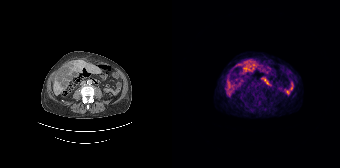
Findings: Coordinates are pixels of the whole 340×168 image, on the PET (right) panel. PSMA-avid tumor lesion bounding boxes (x0, y0)-(x1, y1): (243, 62)-(248, 70) / (250, 61)-(255, 66).
Technique: Two-panel axial: CT | PSMA PET, [68Ga]Ga-PSMA-11 tracer. acquired on Siemens Biograph 64-4R TruePoint. slice 87 of 195.